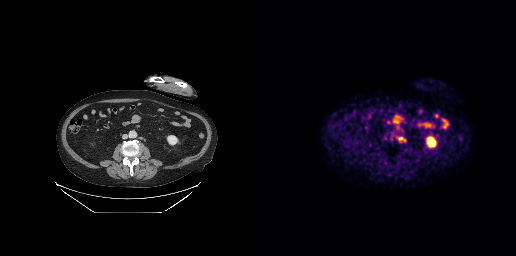
modality: PSMA PET/CT | tracer: [18F]PSMA-1007 | view: axial
Coordinates are pixels of the whole 516×256 image, on the PET (right) panel. Small PSMA-avid focus (2 to 4 PET voxels across) near (center x, center y): (400, 138).